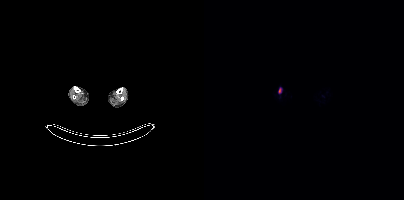
Findings: Coordinates are pixels of the whole 404×200 image, on the PET (right) panel. PSMA-avid tumor lesion bounding box (x0,y0,x1,y1): [278,88,281,93].
- Paired axial CT (left) and PSMA PET (right), [18F]PSMA-1007 tracer
- slice 140 of 963